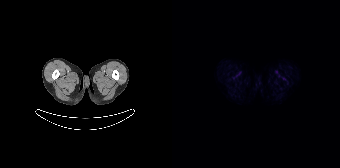
modality: PSMA PET/CT | tracer: 18F-PSMA | view: axial
No tumor lesions annotated on this slice.